- Paired axial CT (left) and PSMA PET (right), 68Ga tracer
- acquired on Siemens Biograph mCT Flow 20
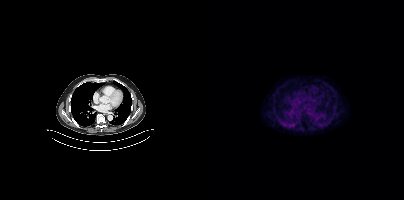
Findings: No tumor lesions annotated on this slice.